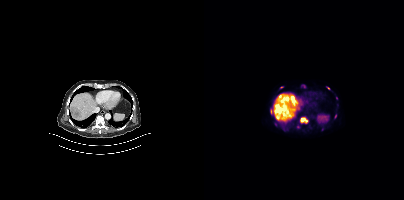
Left: CT. Right: PSMA PET, same axial level, 18F-PSMA tracer. Slice position z = -520 mm.
Coordinates are pixels of the whole 404×200 image, on the PET (right) panel. PSMA-avid tumor lesion bounding boxes:
| # | x0 | y0 | x1 | y1 |
|---|---|---|---|---|
| 1 | 301 | 118 | 307 | 122 |
| 2 | 270 | 109 | 272 | 113 |
Small PSMA-avid focus (2 to 4 PET voxels across) near (center x, center y): (328, 88).